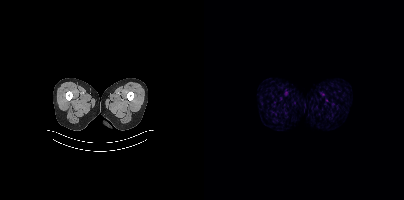
Two-panel axial: CT | PSMA PET, 18F-PSMA tracer. Slice position z = -1632 mm. PET matrix 200×200, 4.1 mm in-plane voxel size. Negative for PSMA-avid disease on this slice.